- Paired axial CT (left) and PSMA PET (right), [18F]PSMA-1007 tracer
- acquired on Siemens Biograph mCT Flow 20
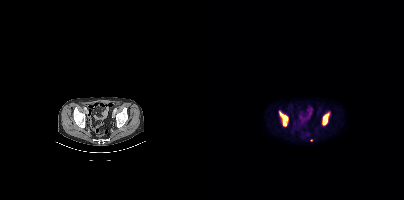
Findings: Coordinates are pixels of the whole 404×200 image, on the PET (right) panel. (showing 3 of 4 foci) PSMA-avid tumor lesion bounding boxes (x0,y0,x1,y1): [323,114,328,124], [281,113,287,121]. Small PSMA-avid focus (2 to 4 PET voxels across) near (center x, center y): (284, 123).